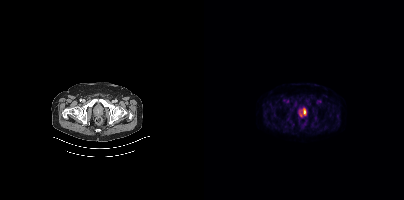
No tumor lesions annotated on this slice.
modality: PSMA PET/CT | tracer: [18F]PSMA-1007 | view: axial | PET matrix: 200×200